Two-panel axial: CT | PSMA PET, 18F tracer. Acquired on Siemens Biograph mCT Flow 20.
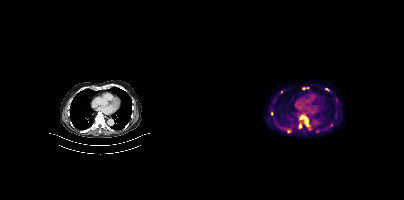
Coordinates are pixels of the whole 404×200 image, on the PET (right) panel. (showing 7 of 10 foci) PSMA-avid tumor lesion bounding boxes (x0,y0,x1,y1): [299,115,310,126]; [299,123,301,128]. Small PSMA-avid foci (2 to 4 PET voxels across) near (center x, center y): (326, 89); (271, 113); (331, 125); (281, 91); (303, 88).